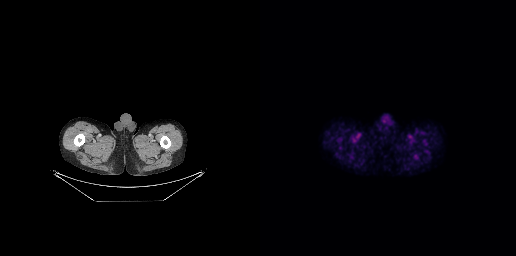
No PSMA-avid tumor lesions on this slice.